Two-panel axial: CT | PSMA PET, [18F]PSMA-1007 tracer. Slice position z = -1355 mm. PET matrix 200×200, 4.1 mm in-plane voxel size.
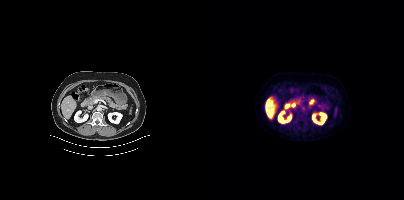
No tumor lesions annotated on this slice.